Left: CT. Right: PSMA PET, same axial level, [18F]PSMA-1007 tracer. Acquired on GE Discovery 690. Slice position z = -343 mm.
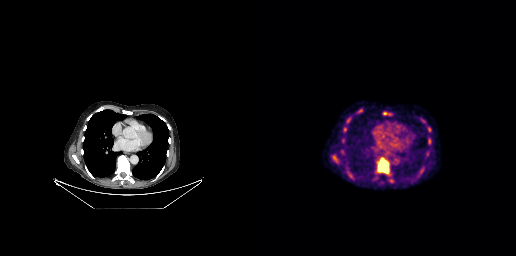
Coordinates are pixels of the whole 516×256 image, on the PET (right) panel. PSMA-avid tumor lesion bounding boxes (partial; 3 more foci not listed):
| # | x0 | y0 | x1 | y1 |
|---|---|---|---|---|
| 1 | 378 | 158 | 388 | 173 |
| 2 | 332 | 155 | 338 | 162 |
| 3 | 356 | 108 | 363 | 113 |
| 4 | 346 | 117 | 351 | 123 |
| 5 | 383 | 112 | 391 | 115 |
| 6 | 389 | 179 | 393 | 182 |
| 7 | 428 | 127 | 431 | 131 |
Small PSMA-avid focus (2 to 4 PET voxels across) near (center x, center y): (345, 129).